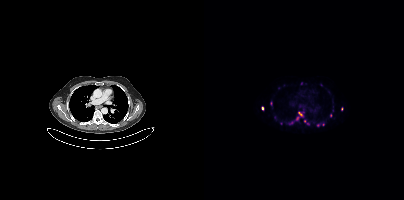
Technique: Paired axial CT (left) and PSMA PET (right), [68Ga]Ga-PSMA-11 tracer. acquired on Siemens Biograph mCT Flow 20. PET matrix 200×200, 4.1 mm in-plane voxel size.
Findings: Coordinates are pixels of the whole 404×200 image, on the PET (right) panel. (showing 5 of 10 foci) Small PSMA-avid foci (2 to 4 PET voxels across) near (center x, center y): (262, 108) | (300, 113) | (304, 121) | (341, 109) | (330, 115).